modality: PSMA PET/CT | tracer: [18F]PSMA-1007 | view: axial
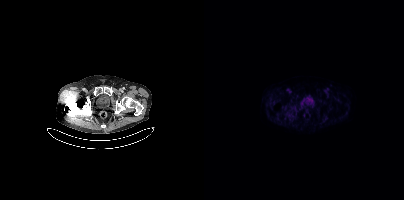
No tumor lesions annotated on this slice.